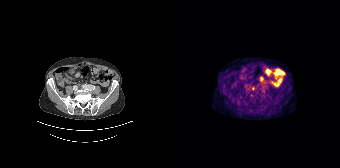
Coordinates are pixels of the whole 340×168 image, on the PET (right) panel. Small PSMA-avid focus (2 to 4 PET voxels across) near (center x, center y): (253, 88).
modality: PSMA PET/CT | tracer: [68Ga]Ga-PSMA-11 | view: axial | PET matrix: 168×168